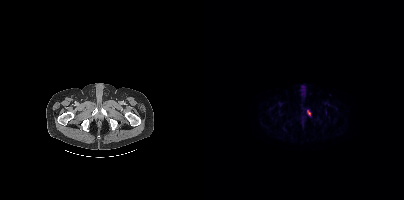
Findings: Coordinates are pixels of the whole 404×200 image, on the PET (right) panel. PSMA-avid tumor lesion bounding box (x1, y1, x2, y2): x1=307 y1=110 x2=310 y2=115.
Technique: Paired axial CT (left) and PSMA PET (right), 18F tracer. acquired on Siemens Biograph mCT Flow 20.